redaction: head region blanked (face removed) | modality: PSMA PET/CT | tracer: 18F | view: axial
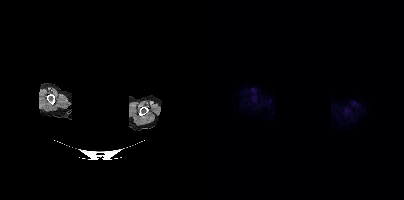
Negative for PSMA-avid disease on this slice.